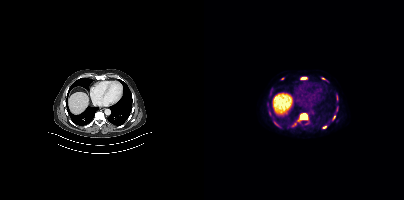
Technique: Two-panel axial: CT | PSMA PET, 18F tracer. acquired on Siemens Biograph mCT Flow 20.
Findings: Coordinates are pixels of the whole 404×200 image, on the PET (right) panel. (showing 9 of 11 foci) PSMA-avid tumor lesion bounding boxes (x0,y0,x1,y1): [300,113,307,119] [301,77,306,79]. Small PSMA-avid foci (2 to 4 PET voxels across) near (center x, center y): (294, 124) (324, 127) (334, 117) (323, 78) (336, 96) (282, 78) (279, 126).